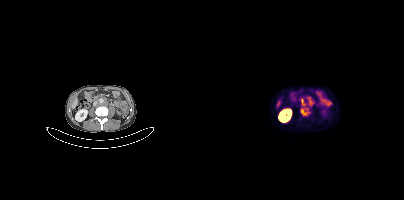
{"image_size":[404,200],"boxes_on":"pet_panel","coord_format":"x0,y0,x1,y1","lesion_bboxes":[[300,107,310,116],[308,97,313,105],[301,99,305,105]],"modality":"PSMA PET/CT","view":"axial","tracer":"68Ga-PSMA"}